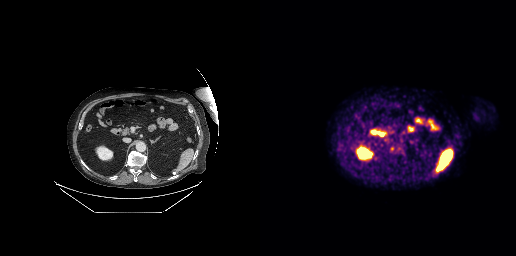
Technique: Left: CT. Right: PSMA PET, same axial level, 18F-PSMA tracer.
Findings: Coordinates are pixels of the whole 516×256 image, on the PET (right) panel. Small PSMA-avid focus (2 to 4 PET voxels across) near (center x, center y): (392, 148).